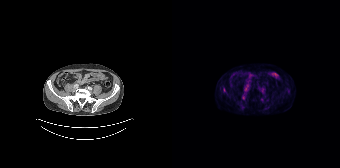
- Paired axial CT (left) and PSMA PET (right), 18F-PSMA tracer
- acquired on Siemens Biograph 64-4R TruePoint
- slice 52 of 135
- PET matrix 168×168, 4.1 mm in-plane voxel size
Findings: Coordinates are pixels of the whole 340×168 image, on the PET (right) panel. (showing 4 of 5 foci) Small PSMA-avid foci (2 to 4 PET voxels across) near (center x, center y): (245, 89); (224, 89); (243, 97); (288, 91).